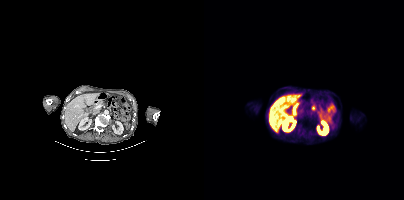
No tumor lesions annotated on this slice. Two-panel axial: CT | PSMA PET, 18F-PSMA tracer. PET matrix 200×200, 4.1 mm in-plane voxel size.